- Left: CT. Right: PSMA PET, same axial level, [68Ga]Ga-PSMA-11 tracer
- acquired on GE Discovery 690
- slice 37 of 263
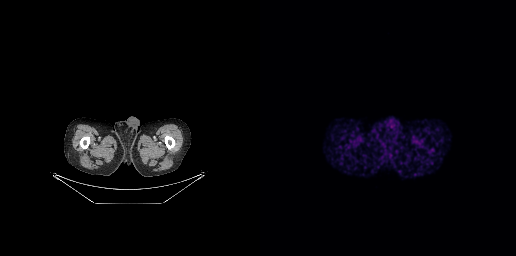
Findings: No PSMA-avid tumor lesions on this slice.